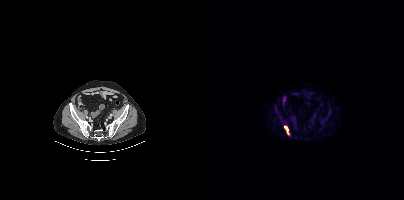
Findings: Coordinates are pixels of the whole 404×200 image, on the PET (right) panel. PSMA-avid tumor lesion bounding box (x0,y0,x1,y1): [284,126,289,134].
- Two-panel axial: CT | PSMA PET, 18F-PSMA tracer
- PET matrix 200×200, 4.1 mm in-plane voxel size